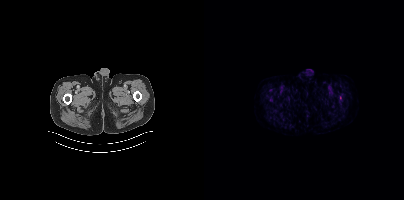
- Paired axial CT (left) and PSMA PET (right), [18F]PSMA-1007 tracer
- acquired on Siemens Biograph mCT Flow 20
- slice position z = -938 mm
- PET matrix 200×200, 4.1 mm in-plane voxel size
Findings: Coordinates are pixels of the whole 404×200 image, on the PET (right) panel. Small PSMA-avid focus (2 to 4 PET voxels across) near (center x, center y): (340, 97).